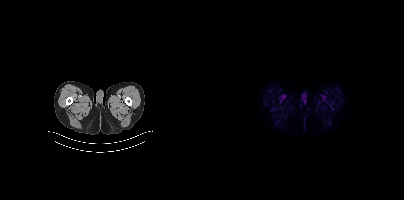
No tumor lesions annotated on this slice.